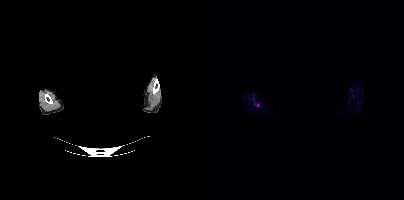
Coordinates are pixels of the whole 404×200 image, on the PET (right) panel. PSMA-avid tumor lesion bounding boxes:
| # | x0 | y0 | x1 | y1 |
|---|---|---|---|---|
| 1 | 254 | 103 | 259 | 106 |
The face region was removed for patient privacy by blanking a rectangle over the head. Paired axial CT (left) and PSMA PET (right), [18F]PSMA-1007 tracer. Slice 435 of 466.